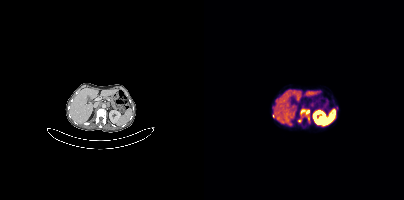
{"modality":"PSMA PET/CT","view":"axial","tracer":"68Ga","image_size":[404,200],"boxes_on":"pet_panel","coord_format":"x0,y0,x1,y1","partial":true,"lesion_bboxes":[[300,109,309,115],[298,116,302,122]],"small_foci_centers":[[308,118],[273,116]]}